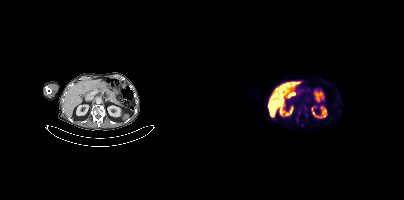
- Paired axial CT (left) and PSMA PET (right), 18F tracer
- acquired on Siemens Biograph mCT Flow 20
- PET matrix 200×200, 4.1 mm in-plane voxel size
Findings: Coordinates are pixels of the whole 404×200 image, on the PET (right) panel. PSMA-avid tumor lesion bounding box (x0, y0)-(x1, y1): (298, 110)-(300, 114). Small PSMA-avid focus (2 to 4 PET voxels across) near (center x, center y): (302, 125).